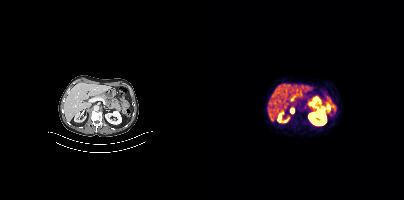
{"modality":"PSMA PET/CT","view":"axial","tracer":"68Ga-PSMA","image_size":[404,200],"boxes_on":"pet_panel","coord_format":"x0,y0,x1,y1","lesion_bboxes":[],"small_foci_centers":[[292,110]]}